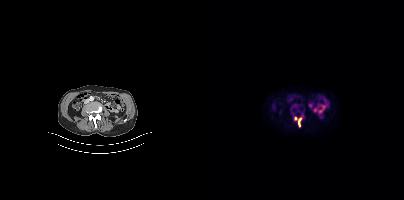
{"modality":"PSMA PET/CT","view":"axial","tracer":"18F","image_size":[404,200],"boxes_on":"pet_panel","coord_format":"x0,y0,x1,y1","lesion_bboxes":[[294,116,302,127]]}